- Paired axial CT (left) and PSMA PET (right), [18F]PSMA-1007 tracer
- acquired on Siemens Biograph mCT Flow 20
- slice 207 of 377
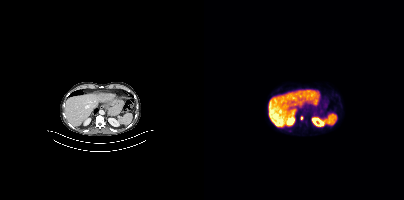
Findings: Coordinates are pixels of the whole 404×200 image, on the PET (right) panel. Small PSMA-avid focus (2 to 4 PET voxels across) near (center x, center y): (302, 117).